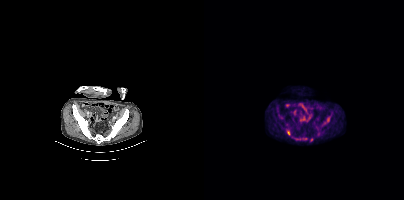
Coordinates are pixels of the whole 404×200 image, on the PET (right) panel. PSMA-avid tumor lesion bounding boxes:
| # | x0 | y0 | x1 | y1 |
|---|---|---|---|---|
| 1 | 292 | 136 | 307 | 140 |
| 2 | 325 | 117 | 329 | 123 |
Small PSMA-avid foci (2 to 4 PET voxels across) near (center x, center y): (288, 132); (311, 140).
Paired axial CT (left) and PSMA PET (right), 18F tracer. Slice 88 of 403.